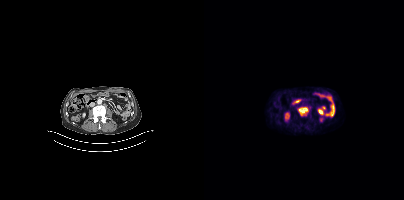
Two-panel axial: CT | PSMA PET, [18F]PSMA-1007 tracer. Acquired on Siemens Biograph mCT Flow 20. Slice position z = -760 mm. Coordinates are pixels of the whole 404×200 image, on the PET (right) panel. PSMA-avid tumor lesion bounding box (x0, y0)-(x1, y1): (298, 107)-(308, 115).